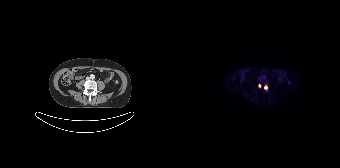
Coordinates are pixels of the whole 340×168 image, on the PET (right) panel. (showing 1 of 2 foci) Small PSMA-avid focus (2 to 4 PET voxels across) near (center x, center y): (265, 87).